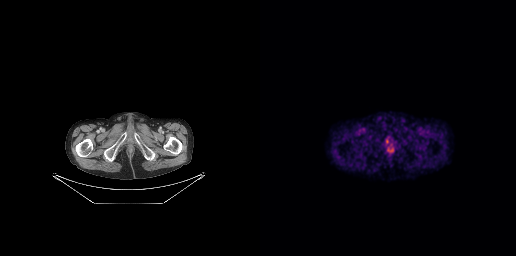
Two-panel axial: CT | PSMA PET, 18F tracer. PET matrix 256×256, 2.7 mm in-plane voxel size. Coordinates are pixels of the whole 516×256 image, on the PET (right) panel. PSMA-avid tumor lesion bounding box (x1, y1, x2, y2): x1=386 y1=139 x2=388 y2=143.